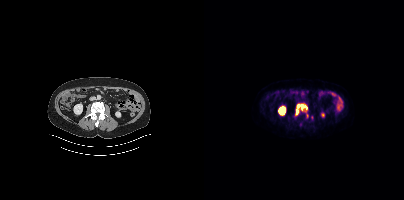
{"modality":"PSMA PET/CT","view":"axial","tracer":"[18F]PSMA-1007","image_size":[404,200],"boxes_on":"pet_panel","coord_format":"x0,y0,x1,y1","lesion_bboxes":[[296,104,307,114]]}